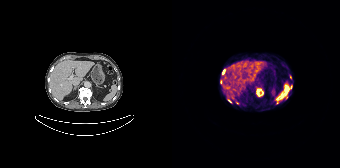
{"modality":"PSMA PET/CT","view":"axial","tracer":"[68Ga]Ga-PSMA-11","image_size":[340,168],"boxes_on":"pet_panel","coord_format":"x0,y0,x1,y1","partial":true,"lesion_bboxes":[[257,89,260,93]],"small_foci_centers":[[221,81],[286,96],[277,101],[223,71],[229,100]]}